Technique: Two-panel axial: CT | PSMA PET, 18F tracer. acquired on Siemens Biograph mCT Flow 20.
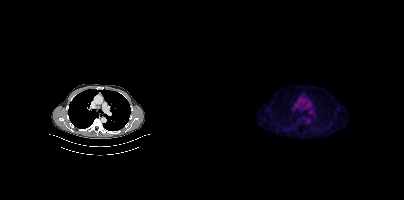
Findings: No tumor lesions annotated on this slice.